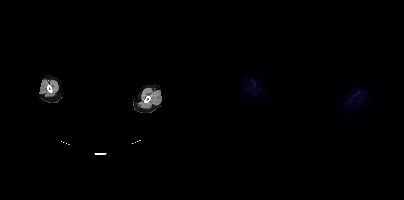
{"image_size":[404,200],"boxes_on":"pet_panel","coord_format":"x0,y0,x1,y1","psma_avid_lesions":false,"redaction":"face masked with black rectangle","modality":"PSMA PET/CT","view":"axial","tracer":"18F"}